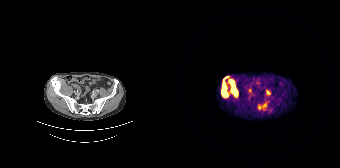
{"modality":"PSMA PET/CT","view":"axial","tracer":"[68Ga]Ga-PSMA-11","image_size":[340,168],"boxes_on":"pet_panel","coord_format":"x0,y0,x1,y1","partial":true,"lesion_bboxes":[[221,76,238,97],[258,101,268,110],[266,90,270,95]]}